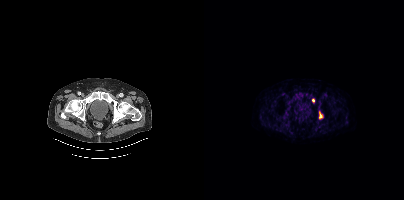
{"modality":"PSMA PET/CT","view":"axial","tracer":"18F-PSMA","image_size":[404,200],"boxes_on":"pet_panel","coord_format":"x0,y0,x1,y1","lesion_bboxes":[[319,111,323,118],[312,98,314,102]]}